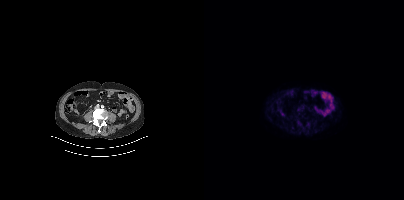
Negative for PSMA-avid disease on this slice.
modality: PSMA PET/CT | tracer: [18F]PSMA-1007 | view: axial